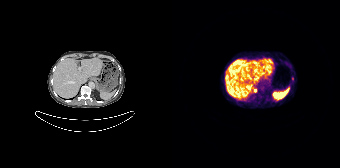
Coordinates are pixels of the whole 340×168 image, on the PET (right) panel. (showing 1 of 2 foci) Small PSMA-avid focus (2 to 4 PET voxels across) near (center x, center y): (292, 78).